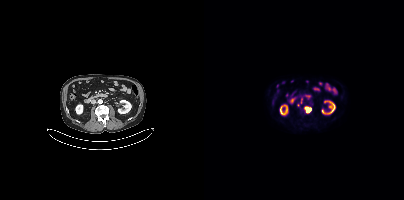
Coordinates are pixels of the whole 404×200 image, on the PET (right) panel. PSMA-avid tumor lesion bounding boxes:
| # | x0 | y0 | x1 | y1 |
|---|---|---|---|---|
| 1 | 306 | 106 | 309 | 110 |
Small PSMA-avid foci (2 to 4 PET voxels across) near (center x, center y): (301, 100); (298, 105).
Left: CT. Right: PSMA PET, same axial level, 18F-PSMA tracer. Acquired on Siemens Biograph mCT Flow 20. Slice 174 of 403.